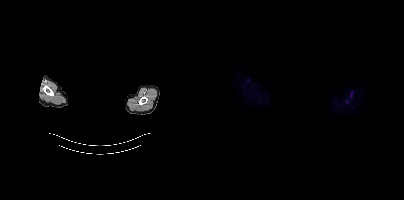
Facial anatomy redacted by setting a rectangular region of the head to black. Paired axial CT (left) and PSMA PET (right), [18F]PSMA-1007 tracer. PET matrix 200×200, 4.1 mm in-plane voxel size. This slice has no annotated PSMA-avid lesion.